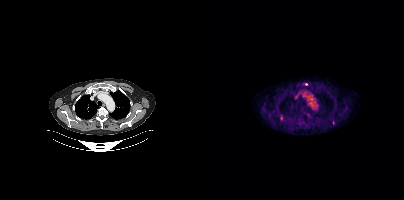
{"image_size":[404,200],"boxes_on":"pet_panel","coord_format":"x0,y0,x1,y1","lesion_bboxes":[[280,115,282,120],[332,120,334,124]],"small_foci_centers":[[306,84]],"modality":"PSMA PET/CT","view":"axial","tracer":"18F"}